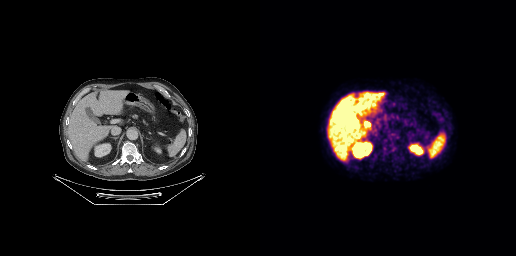
{"modality":"PSMA PET/CT","view":"axial","tracer":"18F","image_size":[516,256],"boxes_on":"pet_panel","coord_format":"x0,y0,x1,y1","psma_avid_lesions":false}